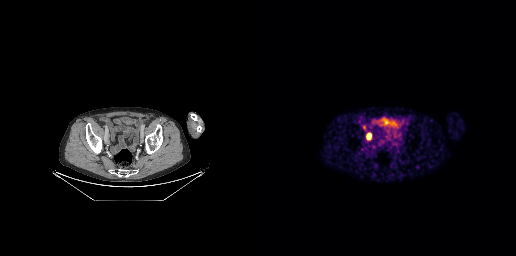
Findings: Coordinates are pixels of the whole 516×256 image, on the PET (right) panel. PSMA-avid tumor lesion bounding box (x0, y0)-(x1, y1): (366, 133)-(371, 139).
Technique: Two-panel axial: CT | PSMA PET, 68Ga-PSMA tracer. acquired on GE Discovery 690. PET matrix 256×256, 2.7 mm in-plane voxel size.